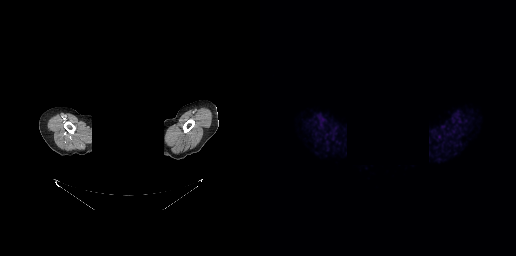
{"modality":"PSMA PET/CT","view":"axial","tracer":"68Ga-PSMA","image_size":[516,256],"boxes_on":"pet_panel","coord_format":"x0,y0,x1,y1","psma_avid_lesions":false,"deidentification":"head region blanked (face removed)"}